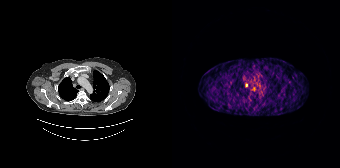
Coordinates are pixels of the whole 340×168 image, on the PET (right) panel. Small PSMA-avid foci (2 to 4 PET voxels across) near (center x, center y): (246, 84) (253, 88).
modality: PSMA PET/CT | tracer: 68Ga | view: axial